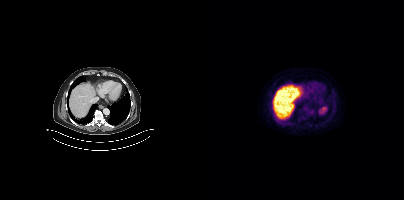
{"modality":"PSMA PET/CT","view":"axial","tracer":"[18F]PSMA-1007","image_size":[404,200],"boxes_on":"pet_panel","coord_format":"x0,y0,x1,y1","psma_avid_lesions":false}